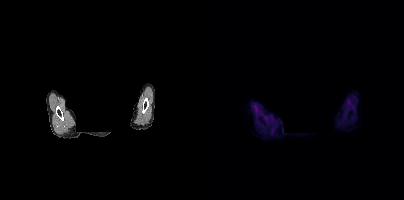
Any black rectangle over the head is a privacy mask, not anatomy. Two-panel axial: CT | PSMA PET, 18F-PSMA tracer. Acquired on Siemens Biograph mCT Flow 20. Slice 352 of 389. No tumor lesions annotated on this slice.